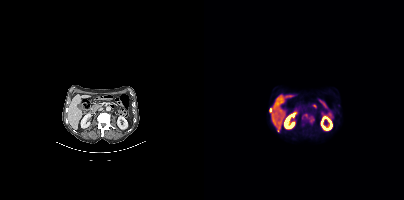
- Two-panel axial: CT | PSMA PET, 18F tracer
- PET matrix 200×200, 4.1 mm in-plane voxel size
Findings: Coordinates are pixels of the whole 404×200 image, on the PET (right) panel. (showing 3 of 5 foci) PSMA-avid tumor lesion bounding box (x0, y0)-(x1, y1): (302, 114)-(308, 118). Small PSMA-avid foci (2 to 4 PET voxels across) near (center x, center y): (312, 120) | (278, 130).